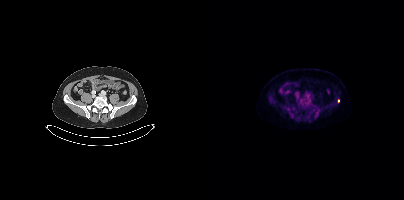
Two-panel axial: CT | PSMA PET, 18F-PSMA tracer. Slice position z = -1373 mm. Coordinates are pixels of the whole 404×200 image, on the PET (right) panel. Small PSMA-avid focus (2 to 4 PET voxels across) near (center x, center y): (338, 101).